Left: CT. Right: PSMA PET, same axial level, 18F-PSMA tracer. Acquired on GE Discovery 690. Slice 213 of 263. PET matrix 256×256, 2.7 mm in-plane voxel size.
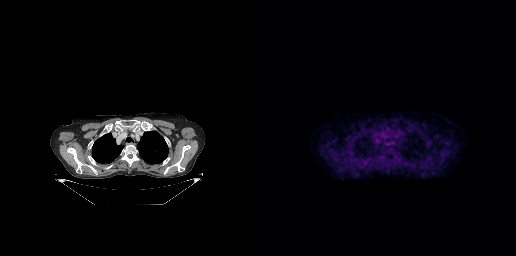
No tumor lesions annotated on this slice.